- Paired axial CT (left) and PSMA PET (right), 18F tracer
- acquired on Siemens Biograph mCT Flow 20
- PET matrix 200×200, 4.1 mm in-plane voxel size
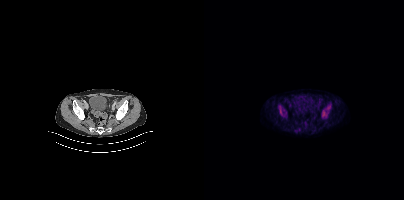
Findings: Coordinates are pixels of the whole 404×200 image, on the PET (right) panel. (showing 2 of 3 foci) PSMA-avid tumor lesion bounding boxes (x0,y0,x1,y1): [280,110,282,115] [323,111,324,115].